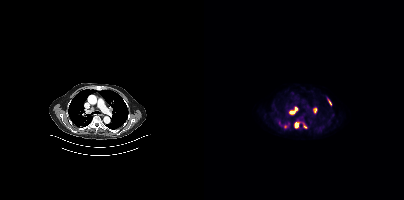
- Left: CT. Right: PSMA PET, same axial level, 18F tracer
- PET matrix 200×200, 4.1 mm in-plane voxel size
Findings: Coordinates are pixels of the whole 404×200 image, on the PET (right) panel. PSMA-avid tumor lesion bounding boxes (x0,y0,x1,y1): [289,107,297,114]; [295,122,298,127]; [313,108,317,113]; [328,99,331,105]. Small PSMA-avid foci (2 to 4 PET voxels across) near (center x, center y): (285, 126); (305, 126).